Left: CT. Right: PSMA PET, same axial level, [18F]PSMA-1007 tracer. Slice position z = 462 mm. PET matrix 200×200, 4.1 mm in-plane voxel size.
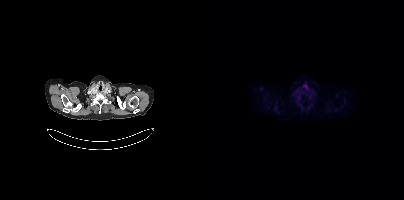
Negative for PSMA-avid disease on this slice.